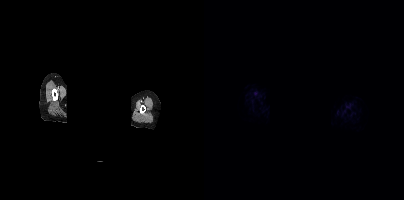
- Left: CT. Right: PSMA PET, same axial level, 68Ga tracer
- acquired on Siemens Biograph mCT Flow 20
- PET matrix 200×200, 4.1 mm in-plane voxel size
- face de-identified by blanking a block of the head
Findings: No PSMA-avid tumor lesions on this slice.